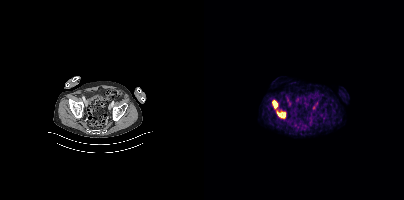
Technique: Two-panel axial: CT | PSMA PET, [18F]PSMA-1007 tracer. slice 108 of 427.
Findings: Coordinates are pixels of the whole 404×200 image, on the PET (right) panel. PSMA-avid tumor lesion bounding boxes (x1, y1, x2, y2): x1=277 y1=111 x2=285 y2=118 / x1=272 y1=100 x2=277 y2=108.